Left: CT. Right: PSMA PET, same axial level, [18F]PSMA-1007 tracer.
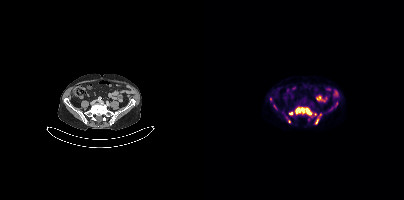
Coordinates are pixels of the whole 404×200 image, on the PET (right) panel. (showing 7 of 9 foci) PSMA-avid tumor lesion bounding boxes (x1, y1, x2, y2): x1=295 y1=107 x2=312 y2=115 | x1=315 y1=114 x2=321 y2=124. Small PSMA-avid foci (2 to 4 PET voxels across) near (center x, center y): (290, 113) | (336, 104) | (289, 121) | (275, 106) | (315, 114).